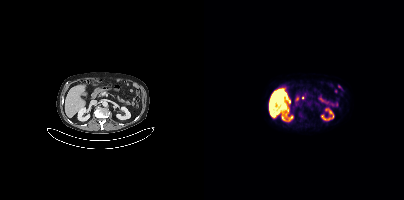
Negative for PSMA-avid disease on this slice. Left: CT. Right: PSMA PET, same axial level, 18F-PSMA tracer. Acquired on Siemens Biograph mCT Flow 20. PET matrix 200×200, 4.1 mm in-plane voxel size.